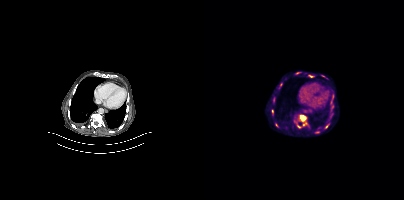
Coordinates are pixels of the whole 404×200 image, on the PET (right) panel. PSMA-avid tumor lesion bounding box (x0,y0,x1,y1): [299,115,306,125]. Small PSMA-avid foci (2 to 4 PET voxels across) near (center x, center y): (273, 101); (299, 126). Two-panel axial: CT | PSMA PET, 18F tracer.